Left: CT. Right: PSMA PET, same axial level, [18F]PSMA-1007 tracer. Acquired on Siemens Biograph mCT Flow 20. Slice position z = -1714 mm.
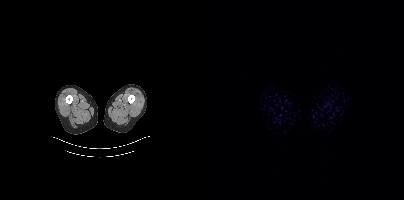
No PSMA-avid tumor lesions on this slice.